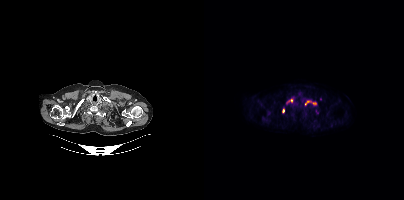
{"modality":"PSMA PET/CT","view":"axial","tracer":"18F","image_size":[404,200],"boxes_on":"pet_panel","coord_format":"x0,y0,x1,y1","partial":true,"lesion_bboxes":[[305,100,311,105],[282,108,284,113]],"small_foci_centers":[[290,100],[314,103]]}